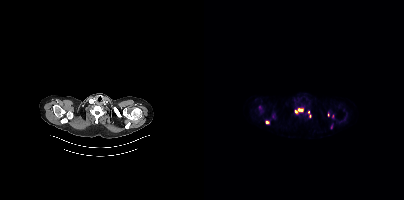
Two-panel axial: CT | PSMA PET, [18F]PSMA-1007 tracer. Slice position z = -997 mm. Coordinates are pixels of the whole 404×200 image, on the PET (right) panel. (showing 5 of 6 foci) PSMA-avid tumor lesion bounding box (x0,y0,x1,y1): [295,108,303,113]. Small PSMA-avid foci (2 to 4 PET voxels across) near (center x, center y): (267, 122), (308, 112), (328, 114), (310, 116).